- Left: CT. Right: PSMA PET, same axial level, [18F]PSMA-1007 tracer
- acquired on Siemens Biograph mCT Flow 20
- PET matrix 200×200, 4.1 mm in-plane voxel size
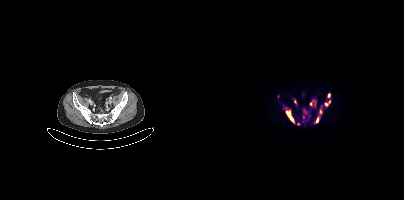
Findings: Coordinates are pixels of the whole 404×200 image, on the PET (right) panel. (showing 9 of 12 foci) PSMA-avid tumor lesion bounding boxes (x1, y1, x2, y2): x1=286 y1=110 x2=295 y2=123 | x1=310 y1=100 x2=316 y2=105 | x1=325 y1=103 x2=329 y2=106 | x1=328 y1=93 x2=330 y2=97. Small PSMA-avid foci (2 to 4 PET voxels across) near (center x, center y): (295, 101) | (320, 111) | (317, 120) | (298, 124) | (303, 117).